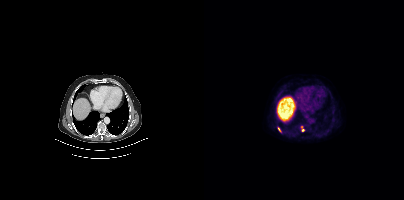
- Left: CT. Right: PSMA PET, same axial level, 18F tracer
- PET matrix 200×200, 4.1 mm in-plane voxel size
Findings: Coordinates are pixels of the whole 404×200 image, on the PET (right) panel. PSMA-avid tumor lesion bounding boxes (x1, y1, x2, y2): x1=301 y1=126 x2=304 y2=131; x1=278 y1=127 x2=281 y2=132.